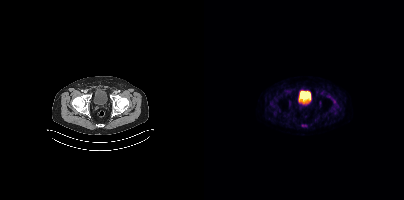
Two-panel axial: CT | PSMA PET, [68Ga]Ga-PSMA-11 tracer. Acquired on Siemens Biograph mCT Flow 20. Coordinates are pixels of the whole 404×200 image, on the PET (right) panel. (showing 1 of 2 foci) Small PSMA-avid focus (2 to 4 PET voxels across) near (center x, center y): (302, 125).